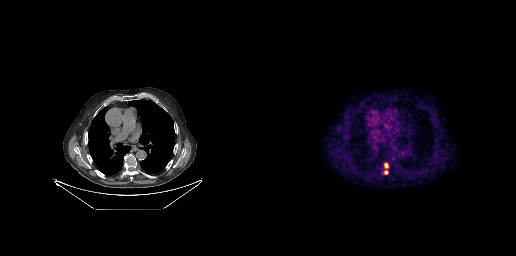
Coordinates are pixels of the whole 516×256 image, on the PET (right) panel. PSMA-avid tumor lesion bounding boxes (x1, y1, x2, y2): x1=384 y1=163 x2=388 y2=168; x1=384 y1=170 x2=387 y2=174.